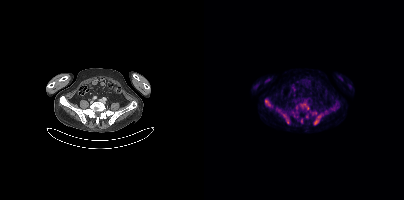
modality: PSMA PET/CT | tracer: 18F-PSMA | view: axial
Coordinates are pixels of the whole 404×200 image, on the PET (right) panel. (showing 8 of 9 foci) PSMA-avid tumor lesion bounding boxes (x0, y0)-(x1, y1): (314, 114)-(323, 124) / (281, 113)-(289, 123) / (300, 104)-(309, 109) / (265, 100)-(270, 106). Small PSMA-avid foci (2 to 4 PET voxels across) near (center x, center y): (314, 113) / (301, 120) / (306, 116) / (296, 107).